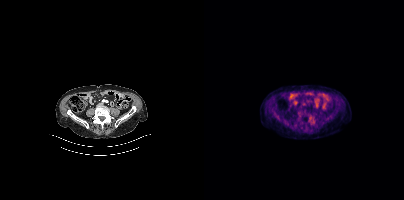
{"modality":"PSMA PET/CT","view":"axial","tracer":"18F","image_size":[404,200],"boxes_on":"pet_panel","coord_format":"x0,y0,x1,y1","psma_avid_lesions":false}